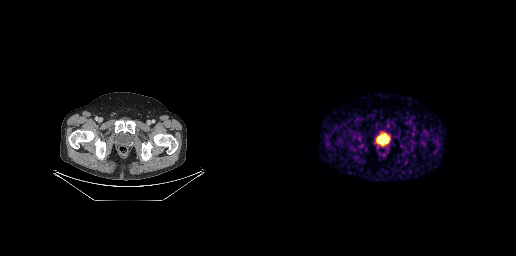
This slice has no annotated PSMA-avid lesion.